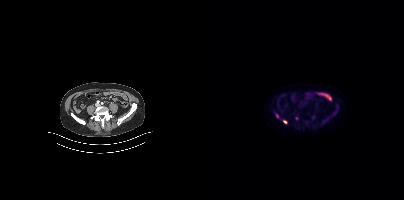
modality: PSMA PET/CT | tracer: [18F]PSMA-1007 | view: axial | PET matrix: 200×200
Coordinates are pixels of the whole 404×200 image, on the PET (right) panel. PSMA-avid tumor lesion bounding boxes (x1, y1, x2, y2): x1=283 y1=120 x2=287 y2=123; x1=276 y1=114 x2=278 y2=118. Small PSMA-avid focus (2 to 4 PET voxels across) near (center x, center y): (296, 118).